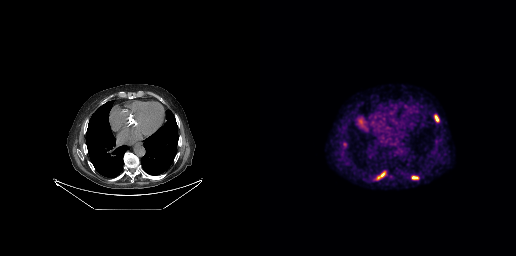
Coordinates are pixels of the whole 516×256 image, on the PET (right) panel. PSMA-avid tumor lesion bounding boxes (x1, y1, x2, y2): x1=377 y1=171 x2=385 y2=179 / x1=434 y1=114 x2=439 y2=122 / x1=412 y1=176 x2=418 y2=179.
modality: PSMA PET/CT | tracer: 18F-PSMA | view: axial